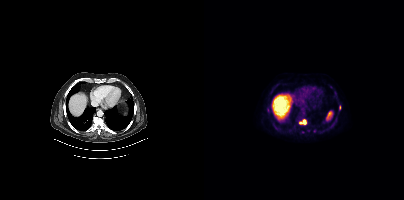
Technique: Left: CT. Right: PSMA PET, same axial level, [18F]PSMA-1007 tracer. PET matrix 200×200, 4.1 mm in-plane voxel size.
Findings: Coordinates are pixels of the whole 404×200 image, on the PET (right) panel. (showing 4 of 5 foci) PSMA-avid tumor lesion bounding box (x0, y0)-(x1, y1): (299, 119)-(306, 124). Small PSMA-avid foci (2 to 4 PET voxels across) near (center x, center y): (302, 132); (339, 107); (268, 110).